Paired axial CT (left) and PSMA PET (right), 68Ga-PSMA tracer.
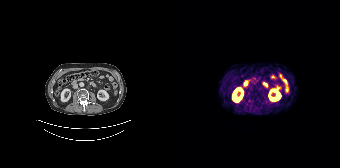
No PSMA-avid tumor lesions on this slice.